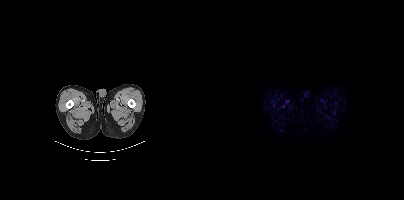
{"image_size":[404,200],"boxes_on":"pet_panel","coord_format":"x0,y0,x1,y1","psma_avid_lesions":false,"modality":"PSMA PET/CT","view":"axial","tracer":"18F-PSMA"}